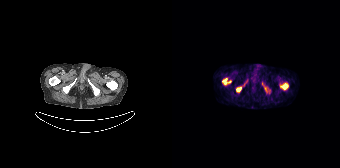
Coordinates are pixels of the whole 340×168 image, on the PET (right) panel. PSMA-avid tumor lesion bounding boxes (x0, y0)-(x1, y1): (222, 78)-(231, 85); (280, 83)-(288, 89); (236, 86)-(241, 92); (263, 85)-(270, 92). Small PSMA-avid focus (2 to 4 PET voxels across) near (center x, center y): (246, 80).